Paired axial CT (left) and PSMA PET (right), 18F-PSMA tracer. Acquired on Siemens Biograph mCT Flow 20. Slice 166 of 425.
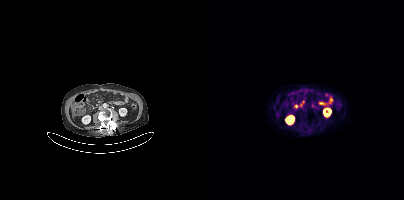
Coordinates are pixels of the whole 404×200 image, on the PET (right) panel. PSMA-avid tumor lesion bounding boxes:
| # | x0 | y0 | x1 | y1 |
|---|---|---|---|---|
| 1 | 311 | 105 | 315 | 108 |